modality: PSMA PET/CT | tracer: 68Ga-PSMA | view: axial | PET matrix: 256×256
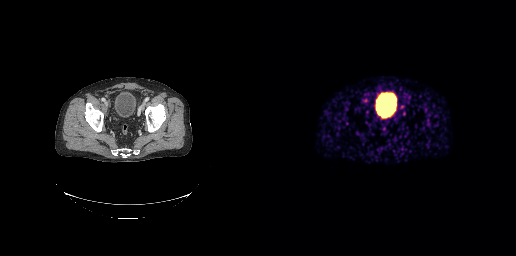
No tumor lesions annotated on this slice.